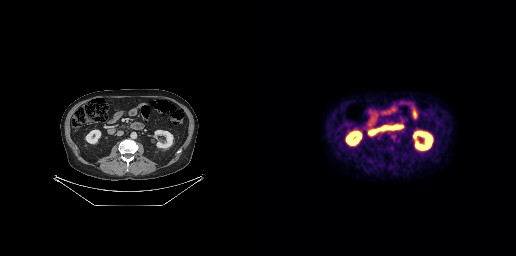
No tumor lesions annotated on this slice.
modality: PSMA PET/CT | tracer: 18F-PSMA | view: axial